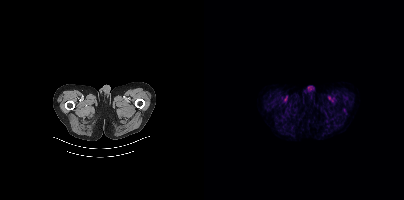
modality: PSMA PET/CT | tracer: [18F]PSMA-1007 | view: axial | PET matrix: 200×200
No tumor lesions annotated on this slice.